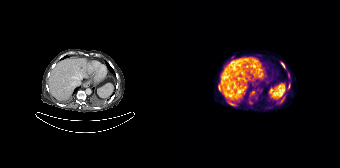
Technique: Two-panel axial: CT | PSMA PET, 68Ga tracer. acquired on Siemens Biograph 64-4R TruePoint. PET matrix 168×168, 4.1 mm in-plane voxel size.
Findings: Coordinates are pixels of the whole 340×168 image, on the PET (right) panel. PSMA-avid tumor lesion bounding boxes (x1, y1, x2, y2): x1=250 y1=92 x2=254 y2=95 / x1=281 y1=62 x2=284 y2=67 / x1=288 y1=83 x2=289 y2=88. Small PSMA-avid foci (2 to 4 PET voxels across) near (center x, center y): (219, 89) / (228, 102) / (250, 102).